Paired axial CT (left) and PSMA PET (right), 18F-PSMA tracer. Slice position z = -1078 mm.
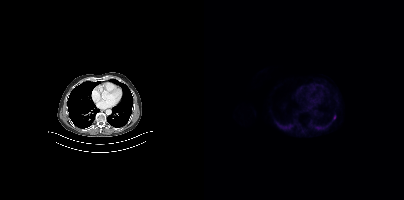
Coordinates are pixels of the whole 404×200 image, on the PET (right) panel. PSMA-avid tumor lesion bounding box (x1, y1, x2, y2): x1=333 y1=115 x2=335 y2=119.